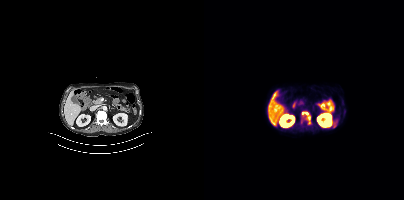
Coordinates are pixels of the whole 404×200 image, on the PET (right) panel. PSMA-avid tumor lesion bounding boxes (x0, y0)-(x1, y1): (301, 111)-(310, 123) | (343, 111)-(345, 116).
modality: PSMA PET/CT | tracer: [18F]PSMA-1007 | view: axial | PET matrix: 200×200